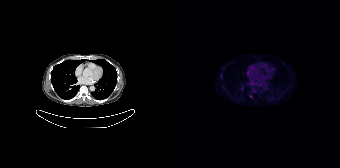
Coordinates are pixels of the whole 340×168 image, on the PET (right) panel. PSMA-avid tumor lesion bounding box (x0,y0,x1,y1): [249,94,252,98].
modality: PSMA PET/CT | tracer: [18F]PSMA-1007 | view: axial | PET matrix: 168×168